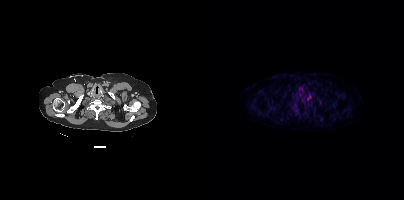
{"modality":"PSMA PET/CT","view":"axial","tracer":"[18F]PSMA-1007","image_size":[404,200],"boxes_on":"pet_panel","coord_format":"x0,y0,x1,y1","partial":true,"lesion_bboxes":[],"small_foci_centers":[[321,119],[295,108]]}